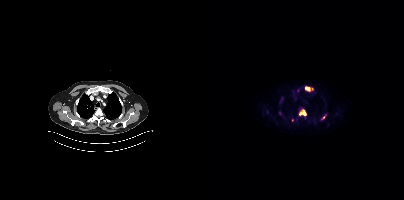
Technique: Left: CT. Right: PSMA PET, same axial level, 18F-PSMA tracer. PET matrix 200×200, 4.1 mm in-plane voxel size.
Findings: Coordinates are pixels of the whole 404×200 image, on the PET (right) panel. (showing 5 of 6 foci) PSMA-avid tumor lesion bounding boxes (x0,y0,x1,y1): [299,109,306,115]; [304,86,313,91]; [321,114,326,120]. Small PSMA-avid foci (2 to 4 PET voxels across) near (center x, center y): (280, 113); (297, 90).